Left: CT. Right: PSMA PET, same axial level, 18F-PSMA tracer. Slice position z = -1010 mm.
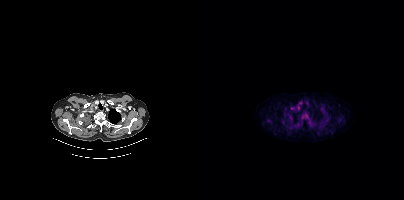
Coordinates are pixels of the whole 404×200 image, on the PET (right) panel. PSMA-avid tumor lesion bounding boxes (partial; 2 more foci not listed):
| # | x0 | y0 | x1 | y1 |
|---|---|---|---|---|
| 1 | 301 | 113 | 308 | 119 |
| 2 | 288 | 114 | 292 | 120 |
Small PSMA-avid focus (2 to 4 PET voxels across) near (center x, center y): (298, 107).